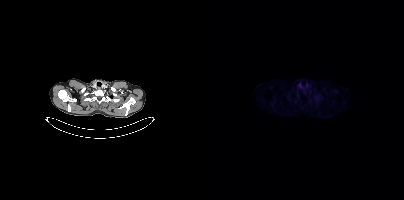
{"modality":"PSMA PET/CT","view":"axial","tracer":"18F-PSMA","image_size":[404,200],"boxes_on":"pet_panel","coord_format":"x0,y0,x1,y1","psma_avid_lesions":false}